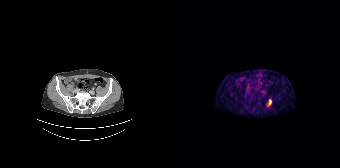
Coordinates are pixels of the whole 340×168 image, on the PET (right) panel. PSMA-avid tumor lesion bounding box (x0,y0,x1,y1): [268,99,271,105]. Paired axial CT (left) and PSMA PET (right), [68Ga]Ga-PSMA-11 tracer. Slice position z = -1451 mm. PET matrix 168×168, 4.1 mm in-plane voxel size.